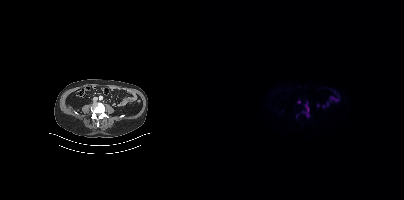
Findings: Coordinates are pixels of the whole 404×200 image, on the PET (right) panel. PSMA-avid tumor lesion bounding box (x0, y0)-(x1, y1): (303, 103)-(309, 114). Small PSMA-avid focus (2 to 4 PET voxels across) near (center x, center y): (299, 102).
Technique: Left: CT. Right: PSMA PET, same axial level, 18F-PSMA tracer. acquired on Siemens Biograph mCT Flow 20. slice position z = -828 mm. PET matrix 200×200, 4.1 mm in-plane voxel size.